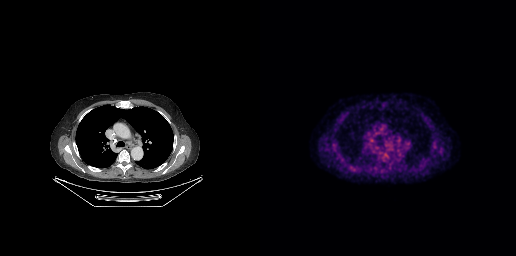
- Paired axial CT (left) and PSMA PET (right), 18F tracer
Findings: No tumor lesions annotated on this slice.